modality: PSMA PET/CT | tracer: 18F-PSMA | view: axial
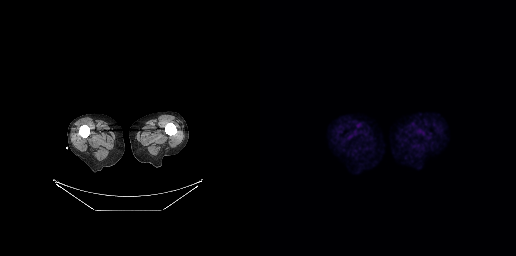
This slice has no annotated PSMA-avid lesion.